modality: PSMA PET/CT | tracer: 18F-PSMA | view: axial | PET matrix: 200×200
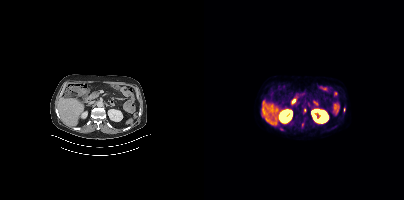
No tumor lesions annotated on this slice.